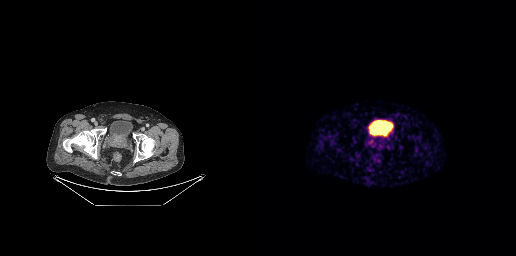
Negative for PSMA-avid disease on this slice.